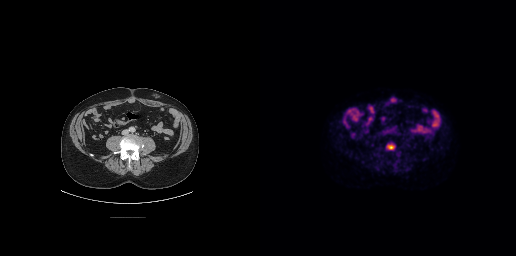
Coordinates are pixels of the whole 516×256 image, on the PET (right) panel. PSMA-avid tumor lesion bounding box (x0, y0)-(x1, y1): (387, 145)-(394, 149). Two-panel axial: CT | PSMA PET, 18F tracer. Acquired on GE Discovery 690.